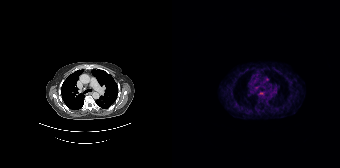
{"image_size":[340,168],"boxes_on":"pet_panel","coord_format":"x0,y0,x1,y1","lesion_bboxes":[],"small_foci_centers":[[261,93],[267,79]],"modality":"PSMA PET/CT","view":"axial","tracer":"[68Ga]Ga-PSMA-11"}